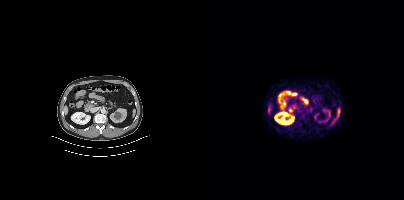
This slice has no annotated PSMA-avid lesion. Left: CT. Right: PSMA PET, same axial level, [18F]PSMA-1007 tracer. Acquired on Siemens Biograph mCT Flow 20. PET matrix 200×200, 4.1 mm in-plane voxel size.